- Left: CT. Right: PSMA PET, same axial level, 18F tracer
- acquired on GE Discovery 690
- slice position z = -505 mm
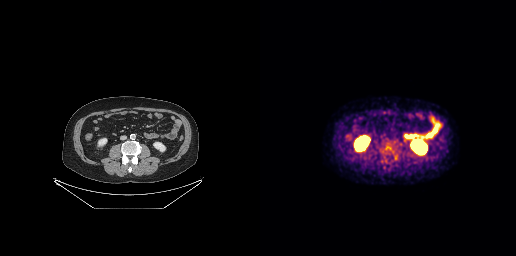
Findings: No PSMA-avid tumor lesions on this slice.